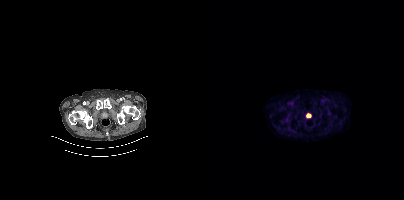
{"modality":"PSMA PET/CT","view":"axial","tracer":"[18F]PSMA-1007","image_size":[404,200],"boxes_on":"pet_panel","coord_format":"x0,y0,x1,y1","lesion_bboxes":[[306,114,310,117]]}